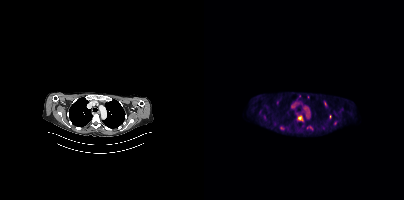
modality: PSMA PET/CT | tracer: [18F]PSMA-1007 | view: axial
Coordinates are pixels of the whole 404×200 image, on the PET (right) panel. (showing 5 of 6 foci) PSMA-avid tumor lesion bounding boxes (x1, y1, x2, y2): x1=297 y1=115 x2=303 y2=121 / x1=280 y1=126 x2=284 y2=129. Small PSMA-avid foci (2 to 4 PET voxels across) near (center x, center y): (330, 116) / (325, 103) / (335, 123).